An anonymization step blacked out a rectangle over the head in this scan.
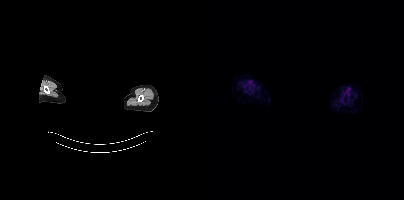
This slice has no annotated PSMA-avid lesion.